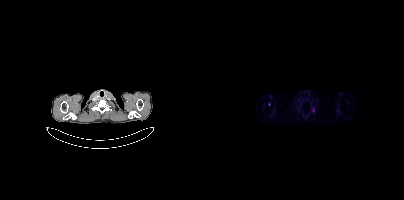
Paired axial CT (left) and PSMA PET (right), 68Ga-PSMA tracer. Acquired on Siemens Biograph mCT Flow 20. Slice position z = -1088 mm. Only PSMA-avid lesion pieces thinner than 2 PET voxels on this slice (not listed).